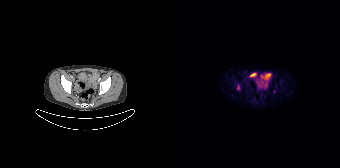
{"modality":"PSMA PET/CT","view":"axial","tracer":"18F-PSMA","image_size":[340,168],"boxes_on":"pet_panel","coord_format":"x0,y0,x1,y1","partial":true,"lesion_bboxes":[[237,85,239,89]]}